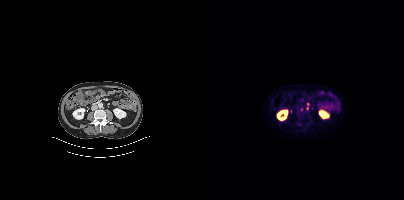
Coordinates are pixels of the whole 404×200 image, on the PET (right) panel. (showing 2 of 3 foci) Small PSMA-avid foci (2 to 4 PET voxels across) near (center x, center y): (307, 104) | (307, 108).